- Paired axial CT (left) and PSMA PET (right), 18F-PSMA tracer
- slice 149 of 427
- PET matrix 200×200, 4.1 mm in-plane voxel size
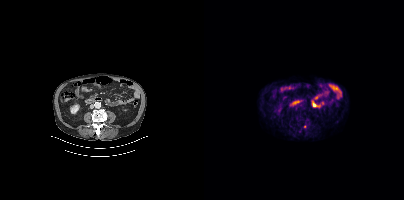
Findings: Only PSMA-avid lesion pieces thinner than 2 PET voxels on this slice (not listed).